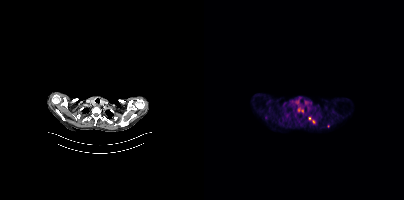
{"image_size":[404,200],"boxes_on":"pet_panel","coord_format":"x0,y0,x1,y1","partial":true,"lesion_bboxes":[[309,116,314,123]],"small_foci_centers":[[328,126],[302,110]],"modality":"PSMA PET/CT","view":"axial","tracer":"18F"}